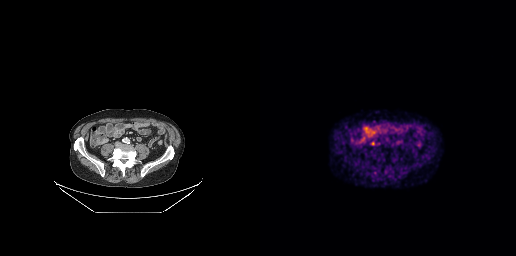
Paired axial CT (left) and PSMA PET (right), 68Ga tracer. Acquired on GE Discovery 690. Slice position z = -703 mm. PET matrix 256×256, 2.7 mm in-plane voxel size. Coordinates are pixels of the whole 516×256 image, on the PET (right) panel. Small PSMA-avid focus (2 to 4 PET voxels across) near (center x, center y): (373, 143).